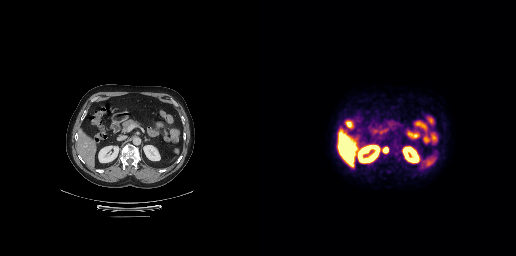
{"modality":"PSMA PET/CT","view":"axial","tracer":"18F","image_size":[516,256],"boxes_on":"pet_panel","coord_format":"x0,y0,x1,y1","lesion_bboxes":[[382,147,388,153]]}